Technique: Left: CT. Right: PSMA PET, same axial level, 18F tracer. PET matrix 256×256, 2.7 mm in-plane voxel size.
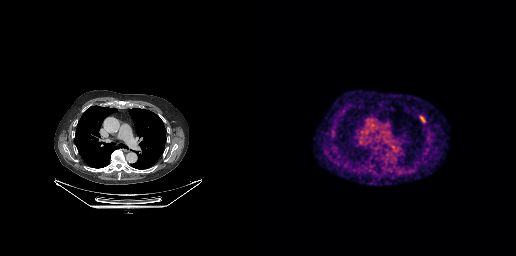
Findings: Coordinates are pixels of the whole 516×256 image, on the PET (right) panel. PSMA-avid tumor lesion bounding box (x0,y0,x1,y1): [420,117,424,121].